Two-panel axial: CT | PSMA PET, 68Ga tracer. Slice position z = -608 mm. A rectangular privacy mask was applied before release.
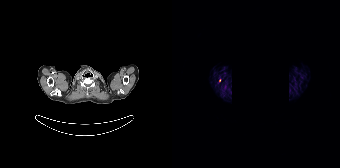
Coordinates are pixels of the whole 340×168 image, on the PET (right) panel. Small PSMA-avid focus (2 to 4 PET voxels across) near (center x, center y): (219, 80).